Face de-identified by blanking a block of the head.
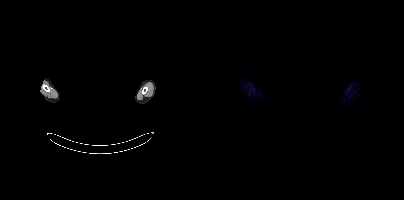
Negative for PSMA-avid disease on this slice.